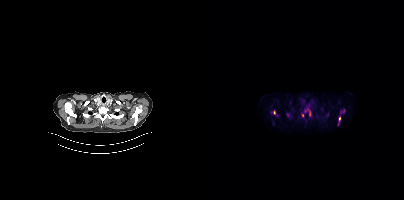
Left: CT. Right: PSMA PET, same axial level, [18F]PSMA-1007 tracer. Coordinates are pixels of the whole 404×200 image, on the PET (right) panel. (showing 7 of 9 foci) PSMA-avid tumor lesion bounding boxes (x1, y1, x2, y2): x1=286 y1=113 x2=290 y2=117 | x1=340 y1=109 x2=344 y2=113 | x1=339 y1=116 x2=340 y2=121 | x1=309 y1=111 x2=310 y2=115. Small PSMA-avid foci (2 to 4 PET voxels across) near (center x, center y): (274, 112) | (305, 110) | (302, 114).